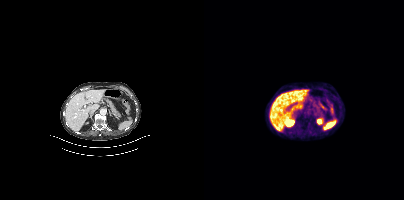
Left: CT. Right: PSMA PET, same axial level, 68Ga tracer. Slice 205 of 405. PET matrix 200×200, 4.1 mm in-plane voxel size. Negative for PSMA-avid disease on this slice.